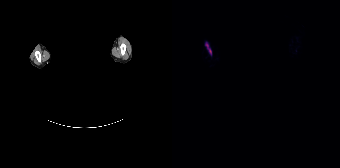
{"modality":"PSMA PET/CT","view":"axial","tracer":"18F-PSMA","image_size":[340,168],"boxes_on":"pet_panel","coord_format":"x0,y0,x1,y1","redaction":"privacy mask over head","lesion_bboxes":[[206,43,211,54]]}